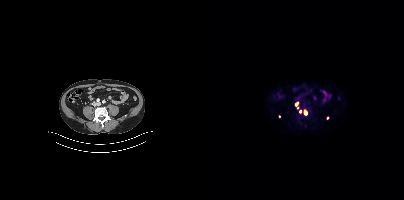
Coordinates are pixels of the whole 404×200 image, on the PET (right) panel. (showing 5 of 6 foci) PSMA-avid tumor lesion bounding box (x1, y1, x2, y2): x1=303 y1=110 x2=307 y2=114. Small PSMA-avid foci (2 to 4 PET voxels across) near (center x, center y): (296, 104) / (297, 107) / (300, 111) / (327, 117).